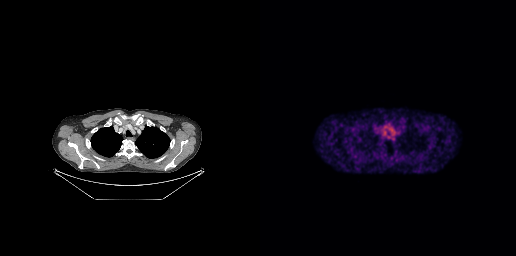
Findings: No tumor lesions annotated on this slice.
Technique: Paired axial CT (left) and PSMA PET (right), [68Ga]Ga-PSMA-11 tracer. PET matrix 256×256, 2.7 mm in-plane voxel size.